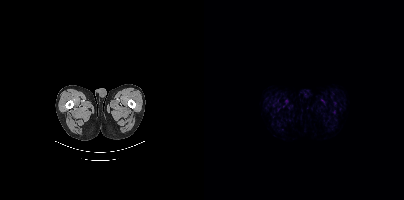
Findings: Negative for PSMA-avid disease on this slice.
- Left: CT. Right: PSMA PET, same axial level, 18F tracer
- acquired on Siemens Biograph mCT Flow 20